Paired axial CT (left) and PSMA PET (right), 68Ga-PSMA tracer. Acquired on Siemens Biograph 64-4R TruePoint.
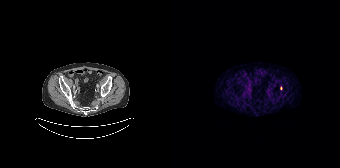
Only PSMA-avid lesion pieces thinner than 2 PET voxels on this slice (not listed).